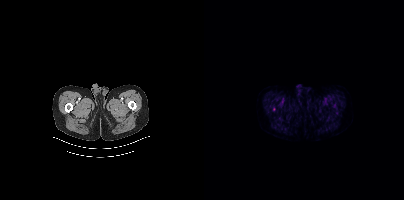
{"modality":"PSMA PET/CT","view":"axial","tracer":"[18F]PSMA-1007","image_size":[404,200],"boxes_on":"pet_panel","coord_format":"x0,y0,x1,y1","psma_avid_lesions":false}